Paired axial CT (left) and PSMA PET (right), 68Ga-PSMA tracer. Slice 4 of 263.
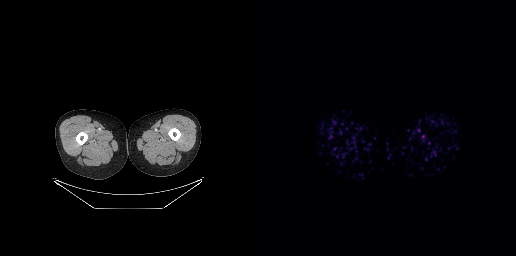
This slice has no annotated PSMA-avid lesion.